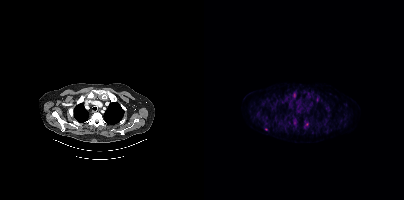
Coordinates are pixels of the whole 404×200 image, on the PET (right) panel. (showing 1 of 3 foci) PSMA-avid tumor lesion bounding box (x1, y1, x2, y2): x1=294 y1=93 x2=295 y2=97.